Left: CT. Right: PSMA PET, same axial level, 18F tracer.
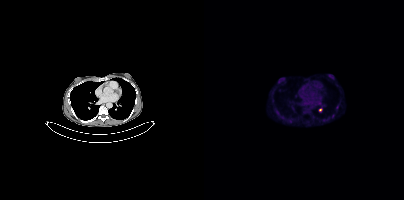
Coordinates are pixels of the whole 404×200 image, on the PET (right) panel. Small PSMA-avid foci (2 to 4 PET voxels across) near (center x, center y): (278, 113); (333, 115); (337, 107); (290, 121); (320, 109).